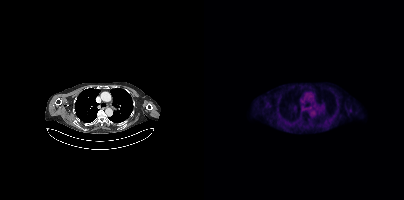
No tumor lesions annotated on this slice.